Technique: Paired axial CT (left) and PSMA PET (right), [18F]PSMA-1007 tracer. acquired on Siemens Biograph mCT Flow 20.
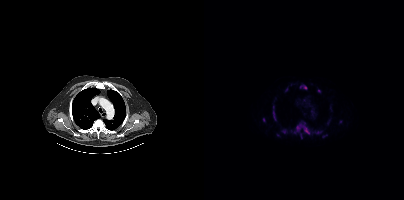
Findings: Coordinates are pixels of the whole 404×200 image, on the PET (right) panel. (showing 11 of 14 foci) PSMA-avid tumor lesion bounding boxes (x0,y0,x1,y1): [294,122,309,138] [273,110,276,120] [303,85,306,89]. Small PSMA-avid foci (2 to 4 PET voxels across) near (center x, center y): (283, 131) (263, 119) (318, 132) (318, 90) (273, 107) (340, 121) (300, 86) (277, 134).